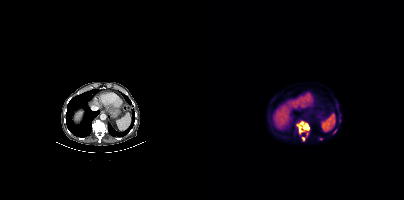
{"modality":"PSMA PET/CT","view":"axial","tracer":"18F","image_size":[404,200],"boxes_on":"pet_panel","coord_format":"x0,y0,x1,y1","lesion_bboxes":[[297,122,309,134]],"small_foci_centers":[[303,139],[307,134],[320,138],[334,131]]}